Paired axial CT (left) and PSMA PET (right), 18F tracer. PET matrix 256×256, 2.7 mm in-plane voxel size.
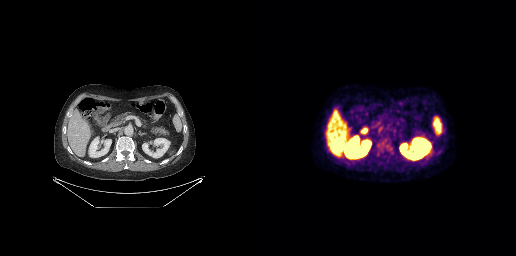
No tumor lesions annotated on this slice.